modality: PSMA PET/CT | tracer: 68Ga-PSMA | view: axial
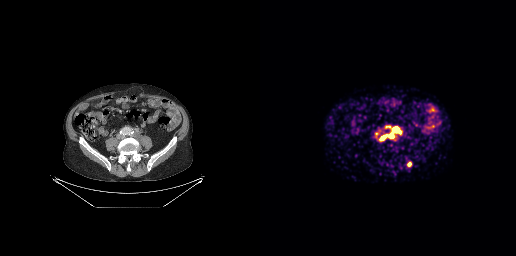
Coordinates are pixels of the whole 516×256 image, on the PET (right) panel. PSMA-avid tumor lesion bounding boxes (x1, y1, x2, y2): x1=380 y1=134 x2=387 y2=140 / x1=394 y1=128 x2=401 y2=133 / x1=407 y1=161 x2=411 y2=166 / x1=389 y1=134 x2=393 y2=138 / x1=385 y1=126 x2=391 y2=128. Small PSMA-avid focus (2 to 4 PET voxels across) near (center x, center y): (376, 133).